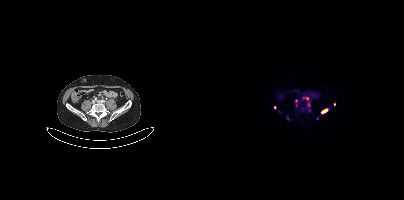
Technique: Two-panel axial: CT | PSMA PET, [68Ga]Ga-PSMA-11 tracer. PET matrix 200×200, 4.1 mm in-plane voxel size.
Findings: Coordinates are pixels of the whole 404×200 image, on the PET (right) panel. (showing 8 of 9 foci) PSMA-avid tumor lesion bounding boxes (x0,y0,x1,y1): [303,97,311,112]; [322,109,327,112]; [287,116,288,120]. Small PSMA-avid foci (2 to 4 PET voxels across) near (center x, center y): (274, 107); (296, 105); (317, 118); (295, 100); (279, 111).